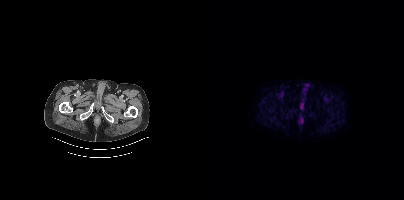
No tumor lesions annotated on this slice.